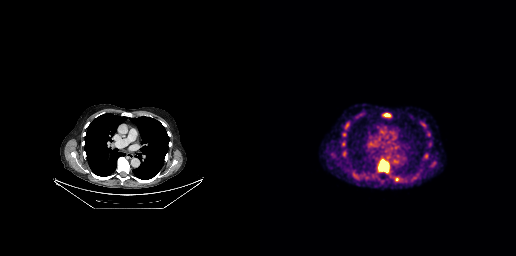
Findings: Coordinates are pixels of the whole 516×256 image, on the PET (right) panel. PSMA-avid tumor lesion bounding boxes (x0,y0,x1,y1): [378,159,389,173], [344,122,349,129], [383,113,390,116], [394,177,399,181]. Small PSMA-avid focus (2 to 4 PET voxels across) near (center x, center y): (343, 143).
Technique: Paired axial CT (left) and PSMA PET (right), [18F]PSMA-1007 tracer. acquired on GE Discovery 690. slice 187 of 263.